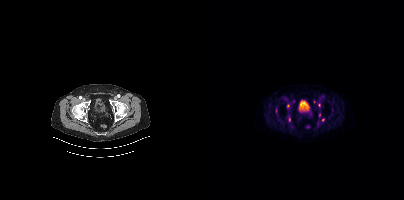
- Two-panel axial: CT | PSMA PET, 18F-PSMA tracer
- acquired on Siemens Biograph mCT Flow 20
- PET matrix 200×200, 4.1 mm in-plane voxel size
Findings: Coordinates are pixels of the whole 404×200 image, on the PET (right) panel. (showing 5 of 6 foci) PSMA-avid tumor lesion bounding box (x1, y1, x2, y2): x1=289 y1=117 x2=290 y2=121. Small PSMA-avid foci (2 to 4 PET voxels across) near (center x, center y): (319, 115) / (323, 119) / (314, 101) / (287, 105).